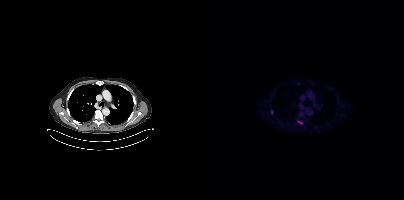
Coordinates are pixels of the whole 404×200 image, on the PET (right) panel. PSMA-avid tumor lesion bounding box (x0,y0,x1,y1): [298,121,302,124]. Small PSMA-avid focus (2 to 4 PET voxels across) near (center x, center y): (271, 111).